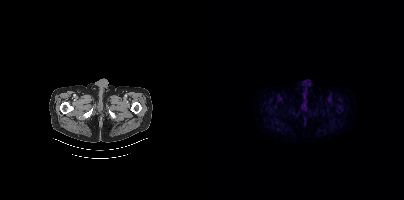
- Left: CT. Right: PSMA PET, same axial level, 18F-PSMA tracer
- slice 46 of 454
Findings: This slice has no annotated PSMA-avid lesion.